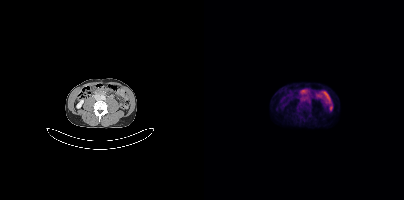
Coordinates are pixels of the whole 404×200 image, on the PET (right) panel. PSMA-avid tumor lesion bounding box (x0,y0,x1,y1): [298,105,303,109]. Left: CT. Right: PSMA PET, same axial level, 18F-PSMA tracer. Slice position z = -1296 mm.